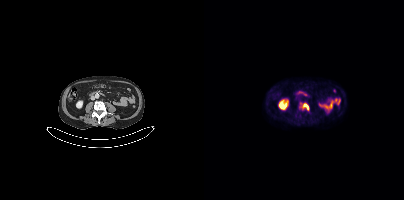
{"modality":"PSMA PET/CT","view":"axial","tracer":"18F-PSMA","image_size":[404,200],"boxes_on":"pet_panel","coord_format":"x0,y0,x1,y1","partial":true,"lesion_bboxes":[[301,103,309,110]]}